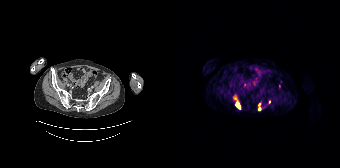
Coordinates are pixels of the whole 340×168 image, on the PET (right) panel. (showing 3 of 5 foci) PSMA-avid tumor lesion bounding box (x0, y0)-(x1, y1): (236, 101)-(240, 108). Small PSMA-avid foci (2 to 4 PET voxels across) near (center x, center y): (259, 108); (259, 104).